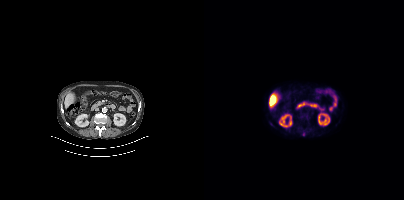
No tumor lesions annotated on this slice. Two-panel axial: CT | PSMA PET, 18F-PSMA tracer. Slice 194 of 427.